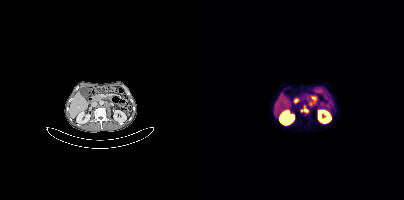
{"image_size":[404,200],"boxes_on":"pet_panel","coord_format":"x0,y0,x1,y1","lesion_bboxes":[[309,96,316,105],[300,107,309,114]],"modality":"PSMA PET/CT","view":"axial","tracer":"68Ga-PSMA"}